- Left: CT. Right: PSMA PET, same axial level, 68Ga-PSMA tracer
- acquired on Siemens Biograph 64-4R TruePoint
- slice position z = -384 mm
- PET matrix 168×168, 4.1 mm in-plane voxel size
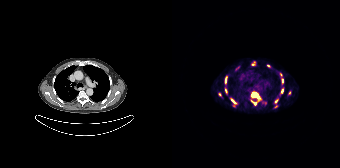
Findings: Coordinates are pixels of the whole 340×168 image, on the PET (right) panel. PSMA-avid tumor lesion bounding boxes (x0,y0,x1,y1): [252,92,259,98] [225,77,226,82]. Small PSMA-avid foci (2 to 4 PET voxels across) near (center x, center y): (282, 90) (276, 101) (232, 100) (269, 66) (282, 80) (225, 90) (280, 74) (219, 94) (235, 102) (254, 103) (275, 106).